Technique: Paired axial CT (left) and PSMA PET (right), 18F tracer.
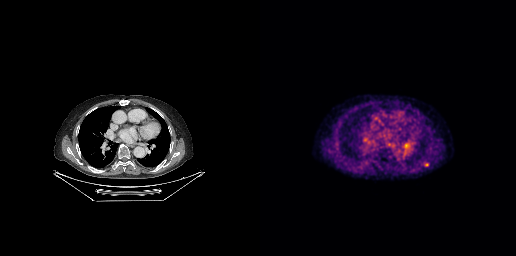
Findings: Coordinates are pixels of the whole 516×256 image, on the PET (right) panel. Small PSMA-avid focus (2 to 4 PET voxels across) near (center x, center y): (427, 164).